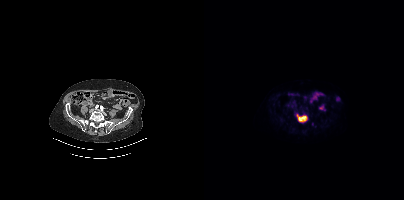
Coordinates are pixels of the whole 404×200 image, on the PET (right) panel. PSMA-avid tumor lesion bounding box (x0, y0)-(x1, y1): (296, 113)-(307, 122).